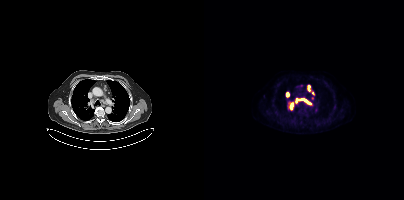
Coordinates are pixels of the whole 404×200 image, on the PET (right) panel. PSMA-avid tumor lesion bounding box (x0,y0,x1,y1): [300,98,311,104]. Small PSMA-avid focus (2 to 4 PET voxels across) near (center x, center y): (297, 100).